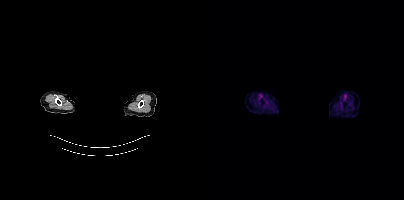
Technique: Paired axial CT (left) and PSMA PET (right), 18F-PSMA tracer. slice 369 of 397.
Note: A rectangular block over the head has been blanked out for de-identification.
Findings: No tumor lesions annotated on this slice.